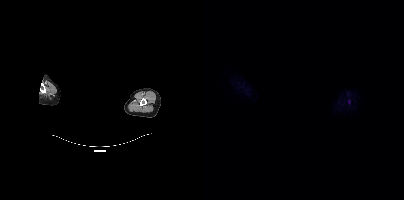
Findings: No tumor lesions annotated on this slice.
Technique: Left: CT. Right: PSMA PET, same axial level, [18F]PSMA-1007 tracer. acquired on Siemens Biograph mCT Flow 20. slice 395 of 413. PET matrix 200×200, 4.1 mm in-plane voxel size.
Note: The head region is masked for de-identification.